- Left: CT. Right: PSMA PET, same axial level, 18F-PSMA tracer
- acquired on Siemens Biograph mCT Flow 20
- slice position z = -957 mm
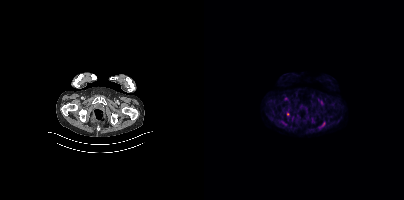
Findings: Coordinates are pixels of the whole 404×200 image, on the PET (right) panel. Small PSMA-avid focus (2 to 4 PET voxels across) near (center x, center y): (288, 114).